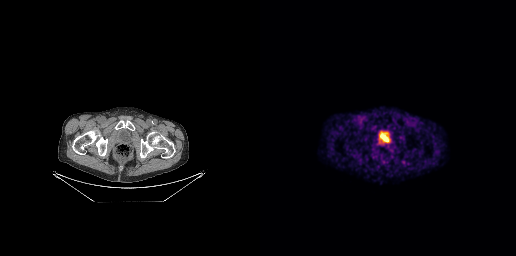
{"modality":"PSMA PET/CT","view":"axial","tracer":"[68Ga]Ga-PSMA-11","image_size":[516,256],"boxes_on":"pet_panel","coord_format":"x0,y0,x1,y1","lesion_bboxes":[[377,140,381,144]]}